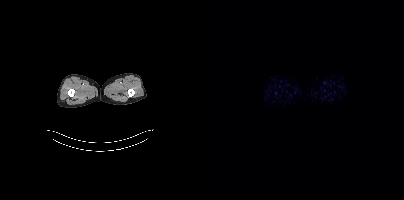
Findings: This slice has no annotated PSMA-avid lesion.
- Left: CT. Right: PSMA PET, same axial level, 18F-PSMA tracer
- acquired on Siemens Biograph mCT Flow 20